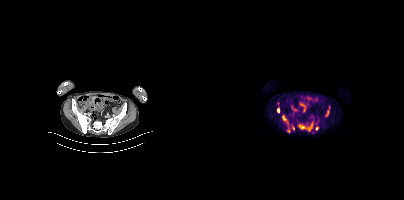
Findings: Coordinates are pixels of the whole 404×200 image, on the PET (right) panel. (showing 6 of 11 foci) PSMA-avid tumor lesion bounding boxes (x0,y0,x1,y1): [298,121,313,131] [326,106,330,116] [287,127,290,132] [277,107,279,112] [292,125,294,130]. Small PSMA-avid focus (2 to 4 PET voxels across) near (center x, center y): (316, 128).
- Two-panel axial: CT | PSMA PET, 18F tracer
- acquired on Siemens Biograph mCT Flow 20